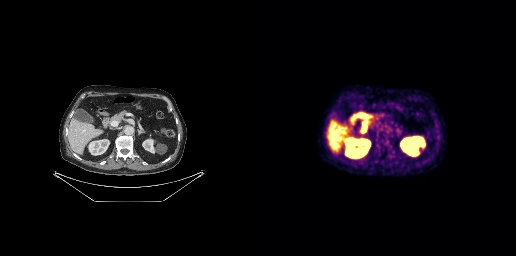
Negative for PSMA-avid disease on this slice.